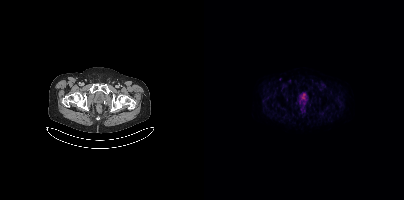
{"modality":"PSMA PET/CT","view":"axial","tracer":"18F-PSMA","image_size":[404,200],"boxes_on":"pet_panel","coord_format":"x0,y0,x1,y1","psma_avid_lesions":false}